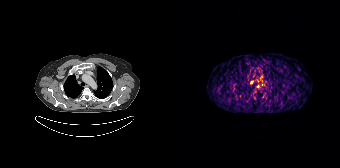
Findings: Coordinates are pixels of the whole 340×168 image, on the PET (right) panel. Small PSMA-avid focus (2 to 4 PET voxels across) near (center x, center y): (251, 82).
Technique: Paired axial CT (left) and PSMA PET (right), 68Ga tracer.